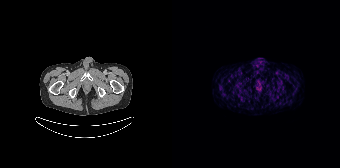
Paired axial CT (left) and PSMA PET (right), [68Ga]Ga-PSMA-11 tracer. Acquired on Siemens Biograph 64-4R TruePoint. Slice 40 of 195. No PSMA-avid tumor lesions on this slice.